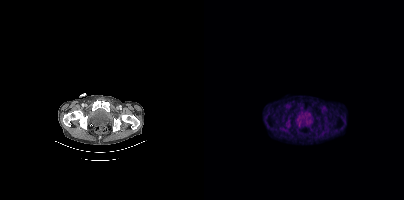
{"modality":"PSMA PET/CT","view":"axial","tracer":"[18F]PSMA-1007","image_size":[404,200],"boxes_on":"pet_panel","coord_format":"x0,y0,x1,y1","lesion_bboxes":[[286,121,289,125]]}